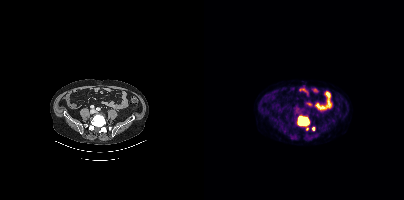
Findings: Coordinates are pixels of the whole 404×200 image, on the PET (right) panel. PSMA-avid tumor lesion bounding box (x0,y0,x1,y1): [297,116,309,125]. Small PSMA-avid foci (2 to 4 PET voxels across) near (center x, center y): (313, 128), (307, 128).
- Paired axial CT (left) and PSMA PET (right), 18F tracer
- slice 125 of 403